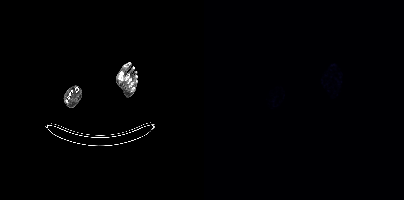
{"image_size":[404,200],"boxes_on":"pet_panel","coord_format":"x0,y0,x1,y1","psma_avid_lesions":false,"modality":"PSMA PET/CT","view":"axial","tracer":"[18F]PSMA-1007"}